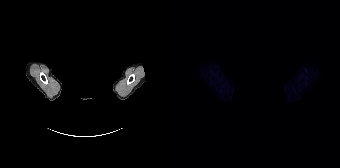
No PSMA-avid tumor lesions on this slice. Two-panel axial: CT | PSMA PET, 18F-PSMA tracer. PET matrix 168×168, 4.1 mm in-plane voxel size. Privacy masking over the head, with the pixels inside a rectangle set to black.